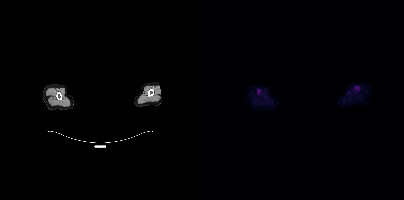
modality: PSMA PET/CT | tracer: [18F]PSMA-1007 | view: axial | PET matrix: 200×200 | deidentification: facial region redacted
No tumor lesions annotated on this slice.